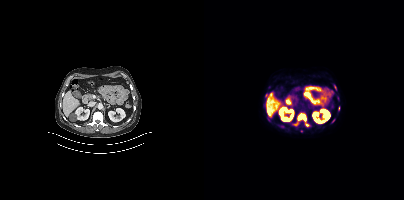
Coordinates are pixels of the whole 404×200 image, on the PET (right) panel. (showing 5 of 6 foci) PSMA-avid tumor lesion bounding box (x0, y0)-(x1, y1): (297, 114)-(309, 126). Small PSMA-avid foci (2 to 4 PET voxels across) near (center x, center y): (333, 120) | (335, 86) | (295, 124) | (266, 95).